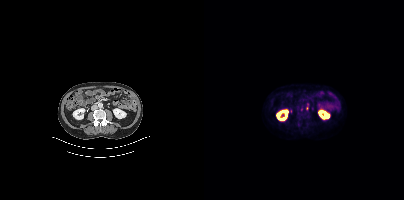
Two-panel axial: CT | PSMA PET, 18F-PSMA tracer. Coordinates are pixels of the whole 404×200 image, on the PET (right) panel. Small PSMA-avid focus (2 to 4 PET voxels across) near (center x, center y): (307, 108).